Left: CT. Right: PSMA PET, same axial level, 18F-PSMA tracer. Acquired on Siemens Biograph mCT Flow 20. Slice position z = -604 mm. PET matrix 200×200, 4.1 mm in-plane voxel size.
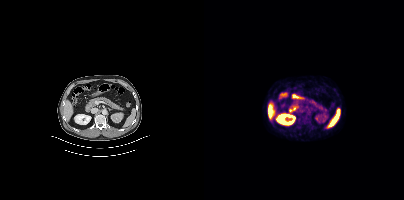
Negative for PSMA-avid disease on this slice.